modality: PSMA PET/CT | tracer: 18F-PSMA | view: axial
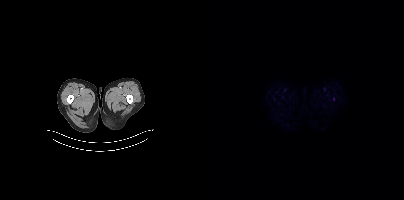
No PSMA-avid tumor lesions on this slice.